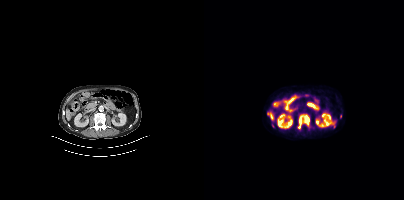
{"modality":"PSMA PET/CT","view":"axial","tracer":"[18F]PSMA-1007","image_size":[404,200],"boxes_on":"pet_panel","coord_format":"x0,y0,x1,y1","lesion_bboxes":[[297,113,310,129]],"small_foci_centers":[[340,116]]}